- Left: CT. Right: PSMA PET, same axial level, 18F-PSMA tracer
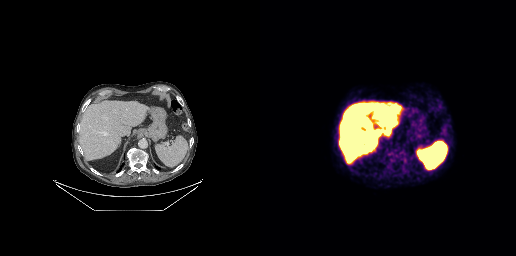
Findings: Negative for PSMA-avid disease on this slice.